Technique: Paired axial CT (left) and PSMA PET (right), 18F-PSMA tracer. acquired on Siemens Biograph mCT Flow 20. slice position z = -818 mm. PET matrix 200×200, 4.1 mm in-plane voxel size.
Note: An anonymization step blacked out a rectangle over the head in this scan.
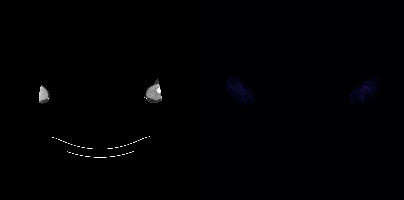
Findings: This slice has no annotated PSMA-avid lesion.